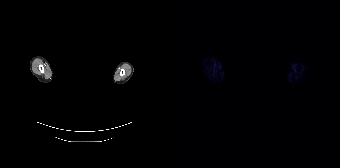
This slice has no annotated PSMA-avid lesion.
A rectangular block over the head has been blanked out for de-identification.